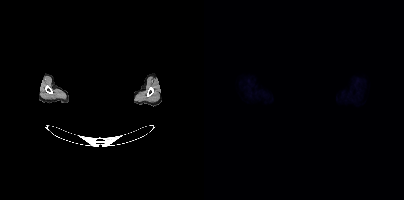
Facial anatomy redacted by setting a rectangular region of the head to black. Two-panel axial: CT | PSMA PET, 18F tracer. Slice 388 of 421. Negative for PSMA-avid disease on this slice.